Left: CT. Right: PSMA PET, same axial level, 18F tracer. Slice position z = -233 mm. PET matrix 200×200, 4.1 mm in-plane voxel size.
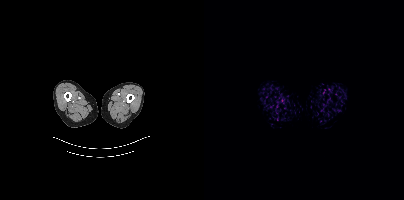
Negative for PSMA-avid disease on this slice.